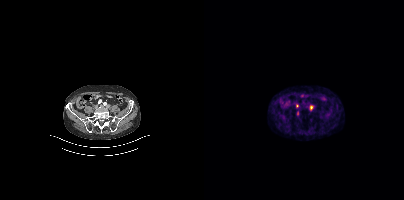
Coordinates are pixels of the whole 404×200 image, on the PET (right) panel. Small PSMA-avid foci (2 to 4 PET voxels across) near (center x, center y): (297, 105) | (311, 107). Left: CT. Right: PSMA PET, same axial level, 68Ga-PSMA tracer. Slice 115 of 405.